Left: CT. Right: PSMA PET, same axial level, 18F-PSMA tracer. Slice position z = -227 mm.
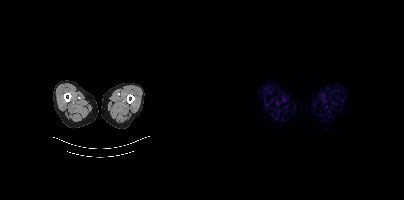
Negative for PSMA-avid disease on this slice.